modality: PSMA PET/CT | tracer: 18F-PSMA | view: axial
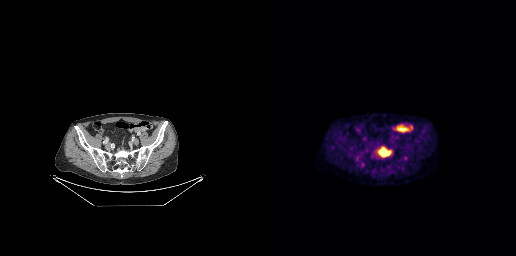
Coordinates are pixels of the whole 516×256 image, on the PET (right) panel. (showing 2 of 4 foci) PSMA-avid tumor lesion bounding boxes (x0,y0,x1,y1): [379,148,388,157] [360,162,364,166].